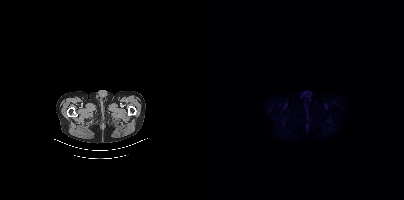
Findings: Negative for PSMA-avid disease on this slice.
Technique: Two-panel axial: CT | PSMA PET, [18F]PSMA-1007 tracer. acquired on Siemens Biograph mCT Flow 20. slice position z = -896 mm. PET matrix 200×200, 4.1 mm in-plane voxel size.